Left: CT. Right: PSMA PET, same axial level, [18F]PSMA-1007 tracer. Acquired on GE Discovery 690. Slice position z = -323 mm.
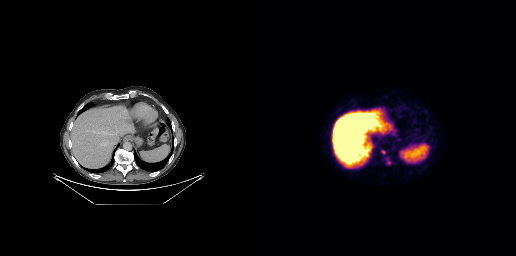
Coordinates are pixels of the whole 516×256 image, on the PET (right) panel. Small PSMA-avid foci (2 to 4 PET voxels across) near (center x, center y): (383, 152) | (388, 162).